modality: PSMA PET/CT | tracer: 18F-PSMA | view: axial | PET matrix: 200×200
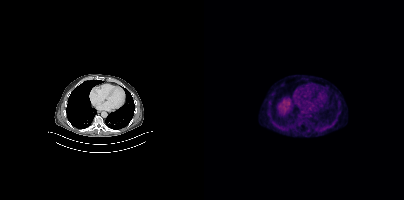
Negative for PSMA-avid disease on this slice.